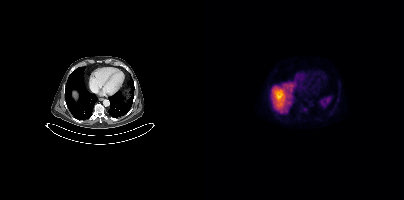
modality: PSMA PET/CT | tracer: 18F-PSMA | view: axial | PET matrix: 200×200
Coordinates are pixels of the whole 404×200 image, on the PET (right) panel. Small PSMA-avid focus (2 to 4 PET voxels across) near (center x, center y): (304, 109).